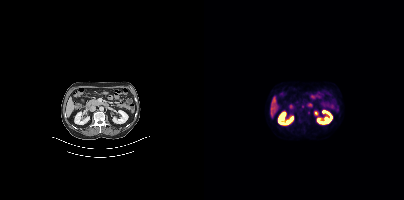
Paired axial CT (left) and PSMA PET (right), 18F-PSMA tracer. Acquired on Siemens Biograph mCT Flow 20. Slice 196 of 427. Negative for PSMA-avid disease on this slice.